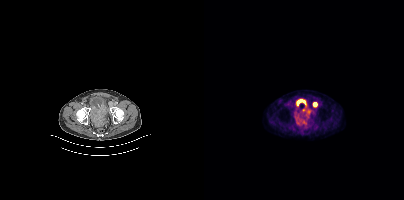
{"image_size":[404,200],"boxes_on":"pet_panel","coord_format":"x0,y0,x1,y1","lesion_bboxes":[[313,102,316,106]],"modality":"PSMA PET/CT","view":"axial","tracer":"18F"}